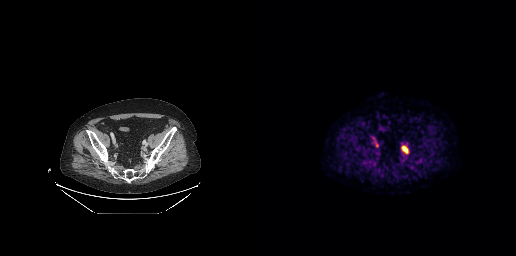
Paired axial CT (left) and PSMA PET (right), 18F-PSMA tracer. Acquired on GE Discovery 690. PET matrix 256×256, 2.7 mm in-plane voxel size. Coordinates are pixels of the whole 516×256 image, on the PET (right) panel. PSMA-avid tumor lesion bounding boxes (x1, y1, x2, y2): x1=402 y1=146 x2=408 y2=153; x1=375 y1=141 x2=378 y2=147.